- Two-panel axial: CT | PSMA PET, [68Ga]Ga-PSMA-11 tracer
- acquired on Siemens Biograph 64-4R TruePoint
- slice 39 of 165
- PET matrix 168×168, 4.1 mm in-plane voxel size
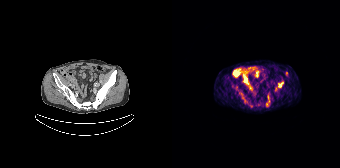
Findings: Coordinates are pixels of the whole 340×168 image, on the PET (right) panel. PSMA-avid tumor lesion bounding box (x0,y0,x1,y1): [278,82,283,87].